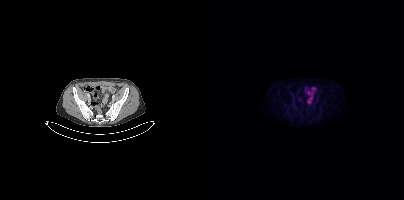
- Two-panel axial: CT | PSMA PET, [18F]PSMA-1007 tracer
- acquired on Siemens Biograph mCT Flow 20
- slice 102 of 448
- PET matrix 200×200, 4.1 mm in-plane voxel size
Findings: No PSMA-avid tumor lesions on this slice.